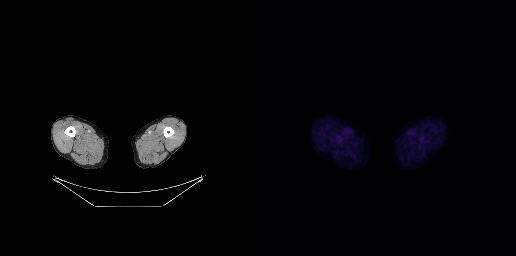
{"modality":"PSMA PET/CT","view":"axial","tracer":"18F-PSMA","image_size":[516,256],"boxes_on":"pet_panel","coord_format":"x0,y0,x1,y1","psma_avid_lesions":false}